- Two-panel axial: CT | PSMA PET, 18F-PSMA tracer
- acquired on Siemens Biograph mCT Flow 20
- PET matrix 200×200, 4.1 mm in-plane voxel size
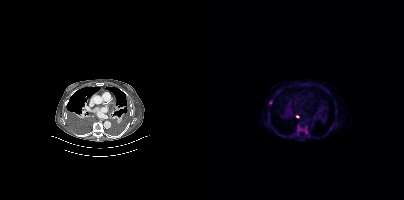
Findings: Coordinates are pixels of the whole 404×200 image, on the PET (right) panel. PSMA-avid tumor lesion bounding boxes (x0, y0)-(x1, y1): (305, 129)-(308, 134) / (298, 126)-(301, 130). Small PSMA-avid foci (2 to 4 PET voxels across) near (center x, center y): (270, 102) / (297, 116).